Technique: Left: CT. Right: PSMA PET, same axial level, 18F tracer. acquired on Siemens Biograph mCT Flow 20.
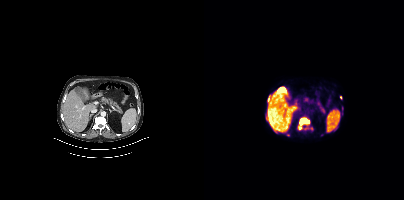
Findings: Coordinates are pixels of the whole 404×200 image, on the PET (right) panel. PSMA-avid tumor lesion bounding boxes (x0,y0,x1,y1): [300,118,309,125], [268,95,270,101]. Small PSMA-avid foci (2 to 4 PET voxels across) near (center x, center y): (300, 127), (340, 97).